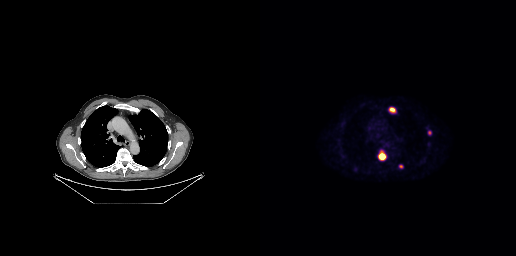
Findings: Coordinates are pixels of the whole 516×256 image, on the PET (right) panel. PSMA-avid tumor lesion bounding boxes (x0,y0,x1,y1): [378,150,386,160], [389,107,396,113]. Small PSMA-avid foci (2 to 4 PET voxels across) near (center x, center y): (429, 132), (400, 166).
- Left: CT. Right: PSMA PET, same axial level, 18F tracer
- PET matrix 256×256, 2.7 mm in-plane voxel size